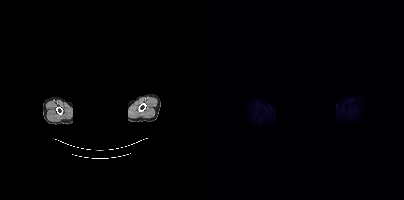
- de-identified by setting a box covering the face to black before release
- Two-panel axial: CT | PSMA PET, 18F-PSMA tracer
Findings: Negative for PSMA-avid disease on this slice.